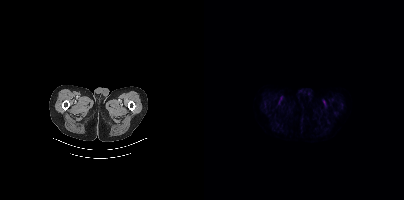
{"image_size":[404,200],"boxes_on":"pet_panel","coord_format":"x0,y0,x1,y1","psma_avid_lesions":false,"modality":"PSMA PET/CT","view":"axial","tracer":"18F-PSMA"}